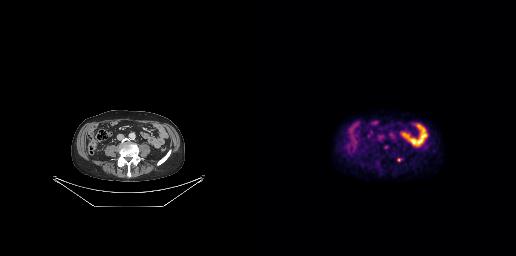
Coordinates are pixels of the whole 516×256 image, on the PET (right) panel. PSMA-avid tumor lesion bounding box (x0,y0,x1,y1): [397,158,402,162].